- Two-panel axial: CT | PSMA PET, [18F]PSMA-1007 tracer
- acquired on Siemens Biograph mCT Flow 20
- PET matrix 200×200, 4.1 mm in-plane voxel size
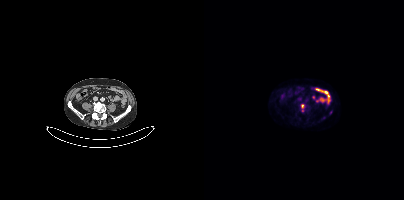
Findings: Coordinates are pixels of the whole 404×200 image, on the PET (right) panel. PSMA-avid tumor lesion bounding box (x1, y1, x2, y2): x1=301 y1=104 x2=304 y2=108. Small PSMA-avid focus (2 to 4 PET voxels across) near (center x, center y): (302, 110).